modality: PSMA PET/CT | tracer: 18F-PSMA | view: axial
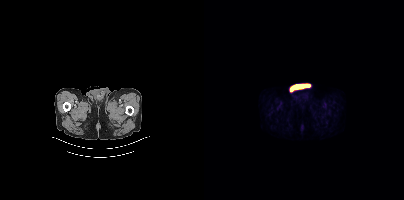
This slice has no annotated PSMA-avid lesion.